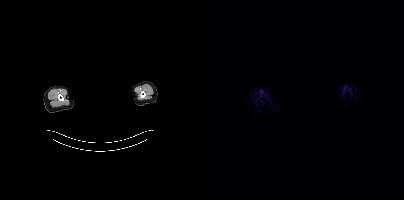
modality: PSMA PET/CT | tracer: [18F]PSMA-1007 | view: axial | de-identification: rectangular block over head set to black
Negative for PSMA-avid disease on this slice.